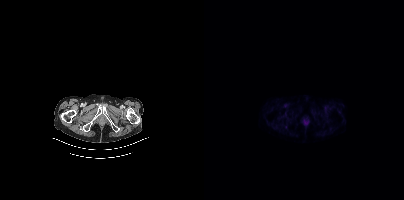
No tumor lesions annotated on this slice.